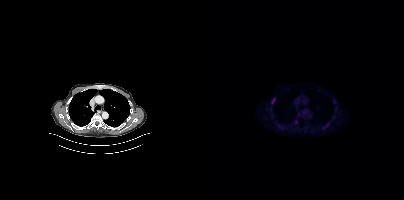
Coordinates are pixels of the whole 404×200 image, on the PET (right) panel. PSMA-avid tumor lesion bounding box (x0,y0,x1,y1): [271,97,275,102].
modality: PSMA PET/CT | tracer: [18F]PSMA-1007 | view: axial | PET matrix: 200×200